modality: PSMA PET/CT | tracer: [18F]PSMA-1007 | view: axial | PET matrix: 200×200
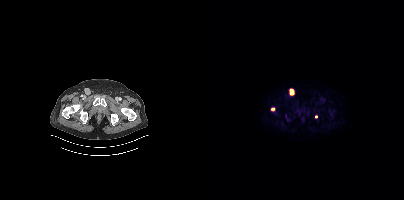
Coordinates are pixels of the whole 404×200 image, on the PET (right) panel. PSMA-avid tumor lesion bounding box (x0, y0)-(x1, y1): (289, 88)-(294, 95). Small PSMA-avid foci (2 to 4 PET voxels across) near (center x, center y): (272, 109) | (316, 116).